Paired axial CT (left) and PSMA PET (right), 18F tracer. Slice position z = -1501 mm.
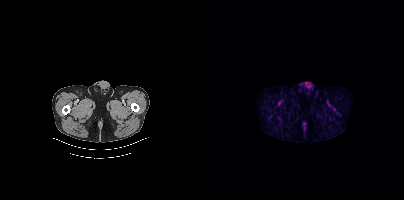
This slice has no annotated PSMA-avid lesion.